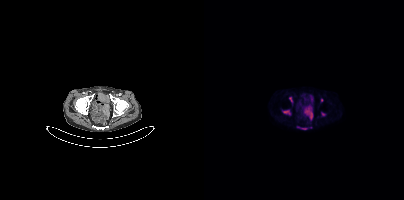
Two-panel axial: CT | PSMA PET, 18F-PSMA tracer. Slice position z = -970 mm.
Coordinates are pixels of the whole 404×200 image, on the PET (right) panel. PSMA-avid tumor lesion bounding boxes (partial; 1 more focus not listed):
| # | x0 | y0 | x1 | y1 |
|---|---|---|---|---|
| 1 | 284 | 111 | 289 | 113 |
| 2 | 302 | 128 | 306 | 129 |
Small PSMA-avid foci (2 to 4 PET voxels across) near (center x, center y): (290, 99); (321, 100); (323, 114).